modality: PSMA PET/CT | tracer: [68Ga]Ga-PSMA-11 | view: axial | PET matrix: 200×200
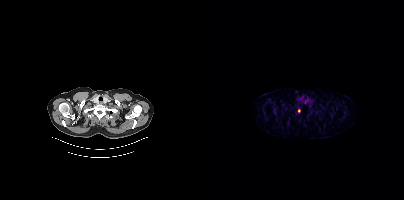
Coordinates are pixels of the whole 404×200 image, on the PET (right) panel. Small PSMA-avid focus (2 to 4 PET voxels across) near (center x, center y): (298, 110).